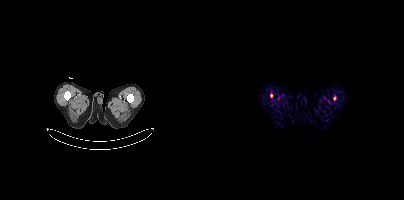
Coordinates are pixels of the whole 404×200 image, on the PET (right) panel. PSMA-avid tumor lesion bounding box (x1, y1, x2, y2): x1=333 y1=96 x2=335 y2=100. Small PSMA-avid focus (2 to 4 PET voxels across) near (center x, center y): (271, 96).